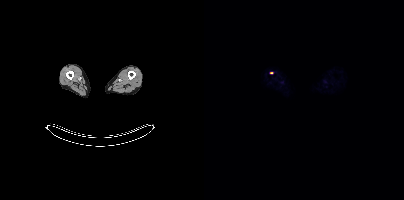
Findings: Coordinates are pixels of the whole 404×200 image, on the PET (right) panel. Small PSMA-avid focus (2 to 4 PET voxels across) near (center x, center y): (271, 72).
Technique: Left: CT. Right: PSMA PET, same axial level, [18F]PSMA-1007 tracer.